Left: CT. Right: PSMA PET, same axial level, 18F-PSMA tracer. PET matrix 200×200, 4.1 mm in-plane voxel size.
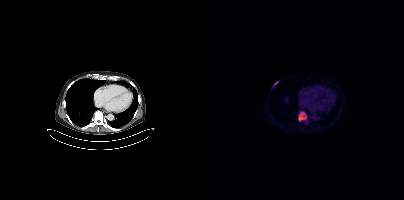
Coordinates are pixels of the whole 404×200 image, on the PET (right) panel. PSMA-avid tumor lesion bounding boxes (x0, y0)-(x1, y1): (298, 111)-(306, 121) | (273, 81)-(278, 86).